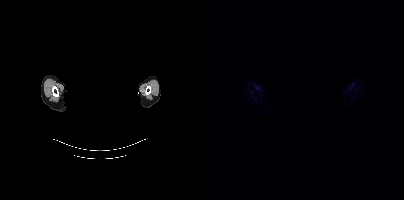
This slice has no annotated PSMA-avid lesion. An anonymization step blacked out a rectangle over the head in this scan. Left: CT. Right: PSMA PET, same axial level, [18F]PSMA-1007 tracer. Slice position z = -870 mm.